Technique: Paired axial CT (left) and PSMA PET (right), 18F-PSMA tracer. acquired on Siemens Biograph mCT Flow 20.
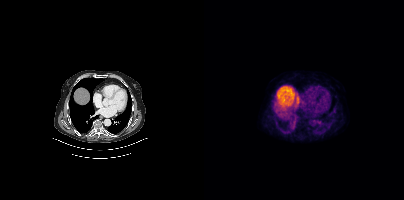
Findings: No PSMA-avid tumor lesions on this slice.